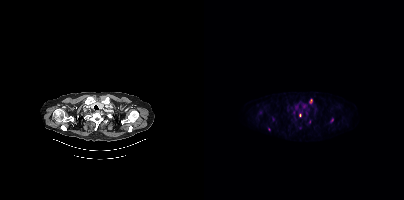
Coordinates are pixels of the whole 404×200 image, on the PET (right) panel. (showing 6 of 7 foci) PSMA-avid tumor lesion bounding boxes (x1, y1, x2, y2): x1=272 y1=117 x2=274 y2=121; x1=331 y1=118 x2=333 y2=122. Small PSMA-avid foci (2 to 4 PET voxels across) near (center x, center y): (310, 100); (300, 115); (309, 121); (300, 128).